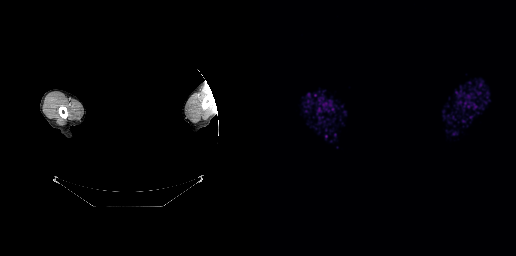
A rectangular block over the head has been blanked out for de-identification.
This slice has no annotated PSMA-avid lesion.